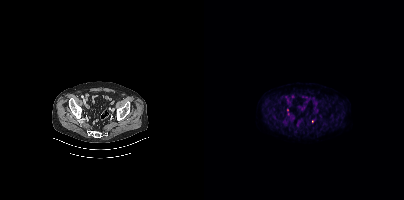
- Left: CT. Right: PSMA PET, same axial level, 18F tracer
Findings: Coordinates are pixels of the whole 404×200 image, on the PET (right) panel. Small PSMA-avid foci (2 to 4 PET voxels across) near (center x, center y): (312, 121) (288, 113).